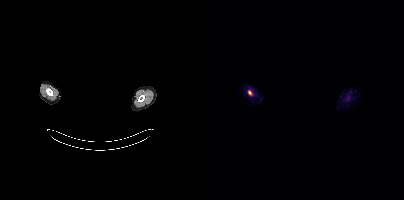
The head region is masked for de-identification. Paired axial CT (left) and PSMA PET (right), 18F tracer. Slice position z = -306 mm. PET matrix 200×200, 4.1 mm in-plane voxel size. Coordinates are pixels of the whole 404×200 image, on the PET (right) panel. Small PSMA-avid focus (2 to 4 PET voxels across) near (center x, center y): (249, 92).